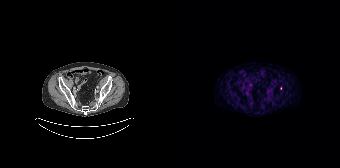
Only PSMA-avid lesion pieces thinner than 2 PET voxels on this slice (not listed).
modality: PSMA PET/CT | tracer: [68Ga]Ga-PSMA-11 | view: axial